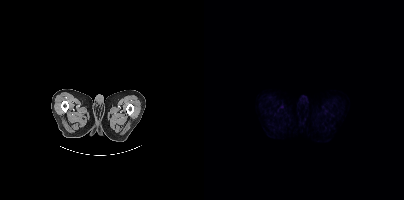
{"image_size":[404,200],"boxes_on":"pet_panel","coord_format":"x0,y0,x1,y1","psma_avid_lesions":false,"modality":"PSMA PET/CT","view":"axial","tracer":"18F"}